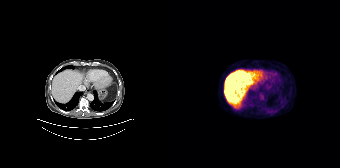
- Paired axial CT (left) and PSMA PET (right), 18F tracer
- slice 100 of 135
Findings: Negative for PSMA-avid disease on this slice.